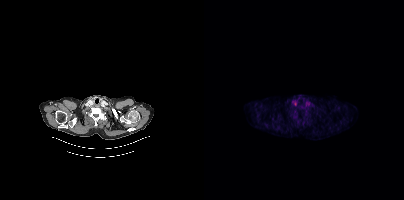
Negative for PSMA-avid disease on this slice.
modality: PSMA PET/CT | tracer: 18F | view: axial | PET matrix: 200×200